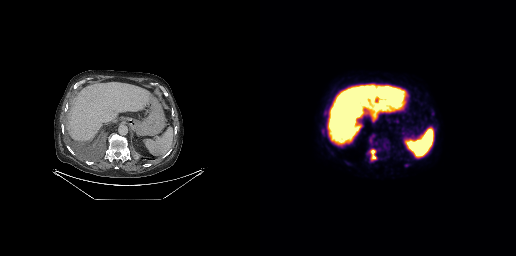
Technique: Paired axial CT (left) and PSMA PET (right), [18F]PSMA-1007 tracer.
Findings: Coordinates are pixels of the whole 516×256 image, on the PET (right) panel. PSMA-avid tumor lesion bounding boxes (x0,y0,x1,y1): [369,149,376,160]; [322,128,325,135]; [369,134,374,141]; [324,110,327,115].